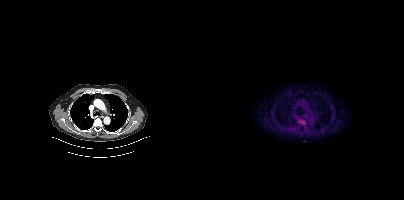
Left: CT. Right: PSMA PET, same axial level, 18F-PSMA tracer. Slice position z = 379 mm. PET matrix 200×200, 4.1 mm in-plane voxel size.
Coordinates are pixels of the whole 404×200 image, on the PET (right) panel. PSMA-avid tumor lesion bounding boxes (partial; 1 more focus not listed):
| # | x0 | y0 | x1 | y1 |
|---|---|---|---|---|
| 1 | 299 | 120 | 305 | 124 |